Any black rectangle over the head is a privacy mask, not anatomy.
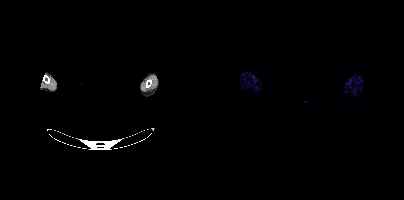
This slice has no annotated PSMA-avid lesion.